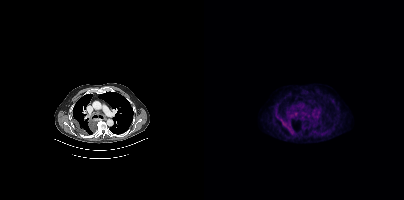
modality: PSMA PET/CT | tracer: 18F-PSMA | view: axial | PET matrix: 200×200
Coordinates are pixels of the whole 404×200 image, on the PET (right) panel. PSMA-avid tumor lesion bounding boxes (x0,y0,x1,y1): [280,119,293,133]; [290,112,297,116].